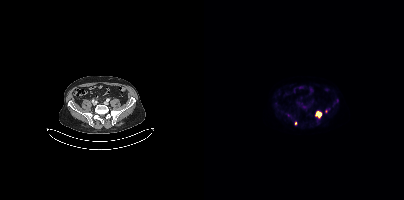
Coordinates are pixels of the whole 404×200 image, on the PET (right) panel. (showing 5 of 6 foci) PSMA-avid tumor lesion bounding box (x1, y1, x2, y2): x1=316 y1=112 x2=321 y2=117. Small PSMA-avid foci (2 to 4 PET voxels across) near (center x, center y): (288, 115) | (295, 123) | (328, 109) | (325, 111).